Technique: Paired axial CT (left) and PSMA PET (right), 18F tracer. acquired on Siemens Biograph mCT Flow 20. slice position z = -1309 mm.
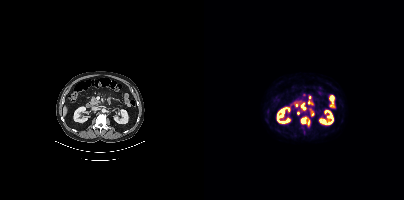
Findings: Coordinates are pixels of the whole 404×200 image, on the PET (right) panel. (showing 4 of 5 foci) PSMA-avid tumor lesion bounding boxes (x1, y1, x2, y2): x1=301 y1=117 x2=306 y2=123 / x1=301 y1=104 x2=305 y2=109. Small PSMA-avid foci (2 to 4 PET voxels across) near (center x, center y): (298, 113) / (312, 114).